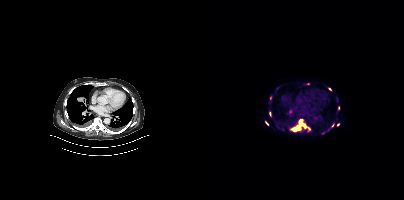
Coordinates are pixels of the whole 404×200 image, on the PET (right) panel. PSMA-avid tumor lesion bounding boxes (x0,y0,x1,y1): [289,118,310,132] [265,121,268,125]. Small PSMA-avid foci (2 to 4 PET voxels across) near (center x, center y): (332, 125) (329, 89) (338, 124) (338, 107) (270, 113) (308, 83) (270, 97).